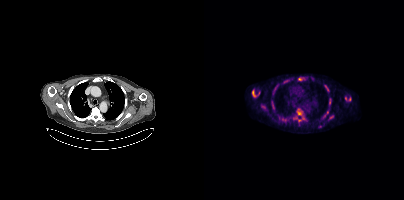
Left: CT. Right: PSMA PET, same axial level, [18F]PSMA-1007 tracer. Acquired on Siemens Biograph mCT Flow 20. Slice 312 of 401. Coordinates are pixels of the whole 404×200 image, on the PET (right) panel. (showing 12 of 13 foci) PSMA-avid tumor lesion bounding boxes (x0, y0)-(x1, y1): (297, 109)-(301, 115) / (298, 77)-(303, 80) / (323, 111)-(328, 117) / (252, 91)-(255, 96) / (329, 116)-(333, 118) / (329, 99)-(330, 103). Small PSMA-avid foci (2 to 4 PET voxels across) near (center x, center y): (272, 103) / (276, 86) / (327, 90) / (303, 118) / (299, 120) / (345, 98).